Two-panel axial: CT | PSMA PET, 18F tracer. Acquired on Siemens Biograph mCT Flow 20. Slice position z = -1061 mm. PET matrix 200×200, 4.1 mm in-plane voxel size.
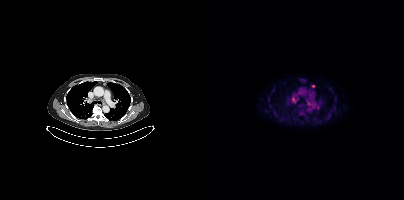
Coordinates are pixels of the whole 404×200 image, on the PET (right) panel. PSMA-avid tumor lesion bounding boxes:
| # | x0 | y0 | x1 | y1 |
|---|---|---|---|---|
| 1 | 312 | 104 | 319 | 109 |
| 2 | 292 | 98 | 295 | 102 |
Small PSMA-avid foci (2 to 4 PET voxels across) near (center x, center y): (313, 86); (308, 104).